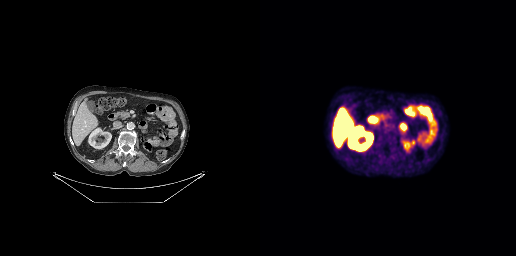
{"modality":"PSMA PET/CT","view":"axial","tracer":"18F","image_size":[516,256],"boxes_on":"pet_panel","coord_format":"x0,y0,x1,y1","psma_avid_lesions":false}